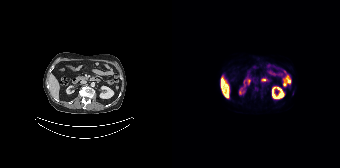
Coordinates are pixels of the whole 340×168 image, on the PET (right) panel. Small PSMA-avid foci (2 to 4 PET voxels across) near (center x, center y): (222, 82); (227, 96).